- Paired axial CT (left) and PSMA PET (right), [18F]PSMA-1007 tracer
- slice 135 of 438
- PET matrix 200×200, 4.1 mm in-plane voxel size
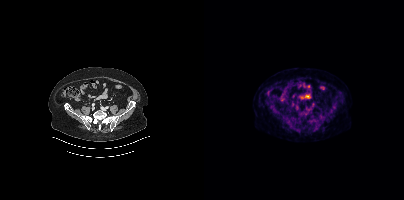
Findings: Negative for PSMA-avid disease on this slice.